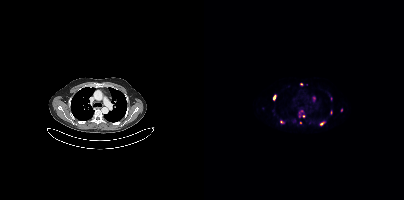
Coordinates are pixels of the whole 404×200 image, on the PET (right) panel. (showing 10 of 11 foci) PSMA-avid tumor lesion bounding boxes (x0, y0)-(x1, y1): (299, 112)-(301, 116) / (320, 122)-(324, 125) / (273, 95)-(275, 99). Small PSMA-avid foci (2 to 4 PET voxels across) near (center x, center y): (281, 121) / (313, 98) / (341, 110) / (331, 98) / (331, 112) / (300, 122) / (301, 83).